modality: PSMA PET/CT | tracer: 18F | view: axial
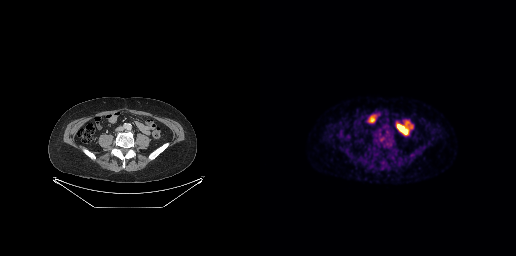
No PSMA-avid tumor lesions on this slice.